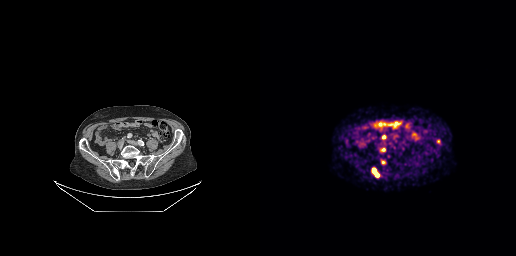
Technique: Paired axial CT (left) and PSMA PET (right), 68Ga-PSMA tracer. PET matrix 256×256, 2.7 mm in-plane voxel size.
Findings: Coordinates are pixels of the whole 516×256 image, on the PET (right) panel. PSMA-avid tumor lesion bounding boxes (x0, y0)-(x1, y1): (372, 168)-(378, 176) | (381, 160)-(385, 164) | (436, 139)-(440, 143) | (382, 135)-(386, 139) | (381, 148)-(385, 151).